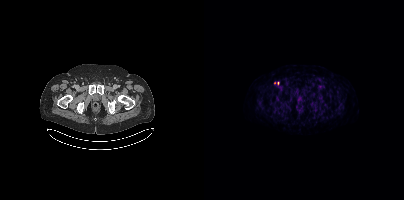
Coordinates are pixels of the whole 404×200 image, on the PET (right) panel. Small PSMA-avid focus (2 to 4 PET voxels across) near (center x, center y): (322, 86).